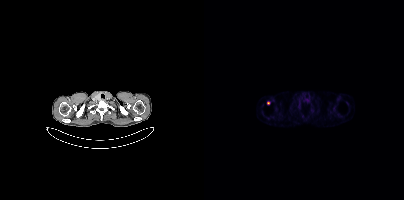
{"image_size":[404,200],"boxes_on":"pet_panel","coord_format":"x0,y0,x1,y1","lesion_bboxes":[],"small_foci_centers":[[268,103]],"modality":"PSMA PET/CT","view":"axial","tracer":"68Ga"}